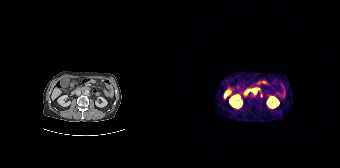
Left: CT. Right: PSMA PET, same axial level, 68Ga tracer. Acquired on Siemens Biograph 64-4R TruePoint. Slice 88 of 195. Coordinates are pixels of the whole 340×168 image, on the PET (right) panel. (showing 1 of 2 foci) Small PSMA-avid focus (2 to 4 PET voxels across) near (center x, center y): (255, 92).